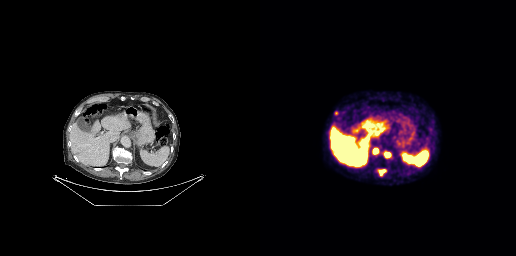
{"modality":"PSMA PET/CT","view":"axial","tracer":"18F-PSMA","image_size":[516,256],"boxes_on":"pet_panel","coord_format":"x0,y0,x1,y1","partial":true,"lesion_bboxes":[[378,169,386,176],[384,152,390,158],[373,148,378,154]],"small_foci_centers":[[336,113]]}